modality: PSMA PET/CT | tracer: 18F | view: axial | PET matrix: 200×200
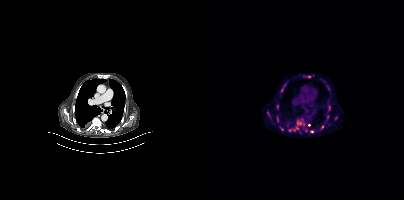
Coordinates are pixels of the whole 404×200 image, on the PET (right) panel. (showing 11 of 13 foci) PSMA-avid tumor lesion bounding boxes (x0, y0)-(x1, y1): (289, 118)-(307, 131) / (276, 104)-(279, 109) / (267, 112)-(271, 117) / (327, 115)-(328, 120). Small PSMA-avid foci (2 to 4 PET voxels across) near (center x, center y): (311, 131) / (309, 124) / (336, 117) / (322, 126) / (308, 76) / (284, 85) / (282, 89).